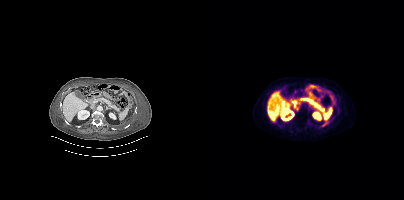
Technique: Paired axial CT (left) and PSMA PET (right), 18F tracer. slice 164 of 344. PET matrix 200×200, 4.1 mm in-plane voxel size.
Findings: No tumor lesions annotated on this slice.